- Two-panel axial: CT | PSMA PET, [18F]PSMA-1007 tracer
- slice position z = -1348 mm
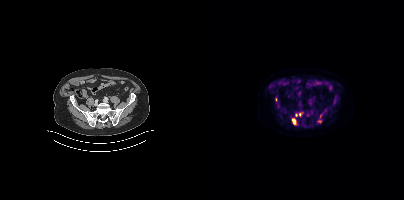
Findings: Coordinates are pixels of the whole 404×200 image, on the PET (right) panel. PSMA-avid tumor lesion bounding boxes (x0, y0)-(x1, y1): (292, 118)-(296, 124) / (299, 112)-(302, 116). Small PSMA-avid foci (2 to 4 PET voxels across) near (center x, center y): (296, 115) / (319, 121) / (276, 99) / (320, 116).